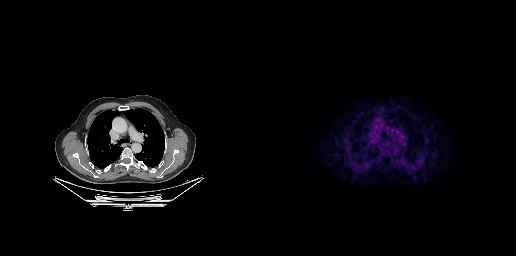
Findings: Coordinates are pixels of the whole 516×256 image, on the PET (right) panel. PSMA-avid tumor lesion bounding box (x1, y1, x2, y2): x1=395 y1=128 x2=399 y2=132.
- Paired axial CT (left) and PSMA PET (right), 18F tracer
- acquired on GE Discovery 690
- slice 192 of 263